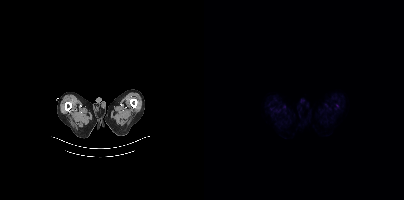
This slice has no annotated PSMA-avid lesion. Left: CT. Right: PSMA PET, same axial level, [18F]PSMA-1007 tracer. Acquired on Siemens Biograph mCT Flow 20. PET matrix 200×200, 4.1 mm in-plane voxel size.